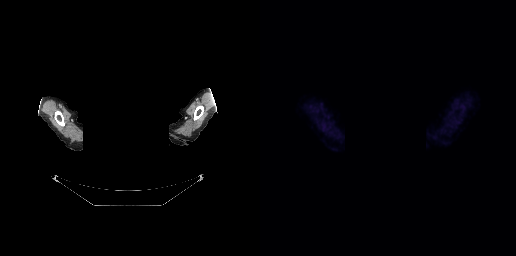
Face de-identified by blanking a block of the head. Left: CT. Right: PSMA PET, same axial level, 18F tracer. Acquired on GE Discovery 690. Slice position z = -65 mm. PET matrix 256×256, 2.7 mm in-plane voxel size. Negative for PSMA-avid disease on this slice.